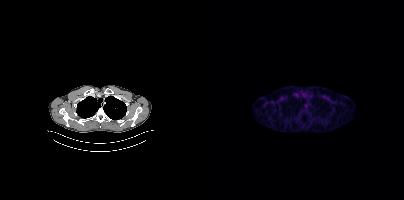
This slice has no annotated PSMA-avid lesion.